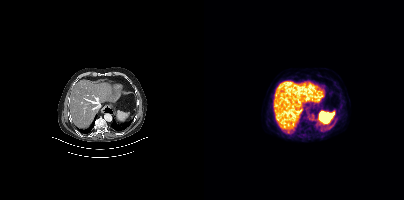
Technique: Two-panel axial: CT | PSMA PET, 18F-PSMA tracer.
Findings: This slice has no annotated PSMA-avid lesion.